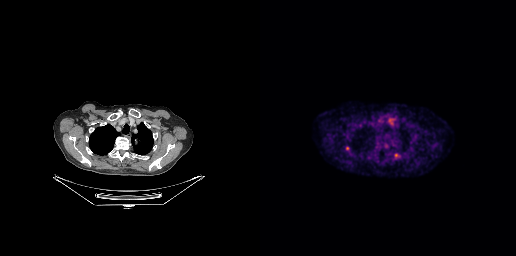
Coordinates are pixels of the whole 516×256 image, on the PET (right) panel. PSMA-avid tumor lesion bounding box (x1, y1, x2, y2): x1=393 y1=153 x2=401 y2=160. Small PSMA-avid focus (2 to 4 PET voxels across) near (center x, center y): (347, 148).